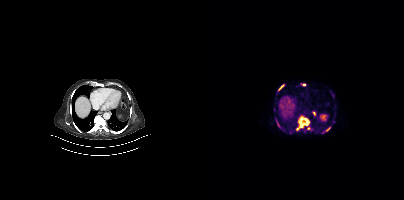
{"modality":"PSMA PET/CT","view":"axial","tracer":"[68Ga]Ga-PSMA-11","image_size":[404,200],"boxes_on":"pet_panel","coord_format":"x0,y0,x1,y1","lesion_bboxes":[[296,116,309,130],[275,118,282,129],[278,84,284,90],[326,127,330,131]],"small_foci_centers":[[308,128],[304,84]]}